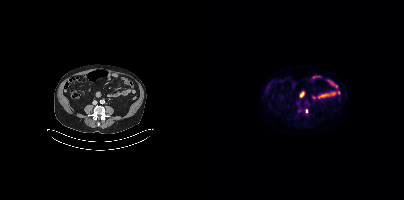
Findings: Coordinates are pixels of the whole 404×200 image, on the PET (right) panel. Small PSMA-avid focus (2 to 4 PET voxels across) near (center x, center y): (306, 110).
- Two-panel axial: CT | PSMA PET, [18F]PSMA-1007 tracer
- acquired on Siemens Biograph mCT Flow 20
- PET matrix 200×200, 4.1 mm in-plane voxel size